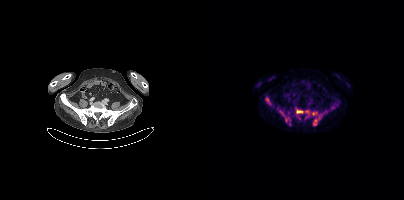
{"modality":"PSMA PET/CT","view":"axial","tracer":"18F","image_size":[404,200],"boxes_on":"pet_panel","coord_format":"x0,y0,x1,y1","partial":true,"lesion_bboxes":[[312,111,322,125],[296,109,310,118],[282,112,291,124],[266,98,271,105]],"small_foci_centers":[[299,118]]}